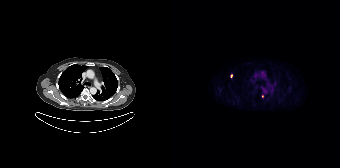
modality: PSMA PET/CT | tracer: [18F]PSMA-1007 | view: axial | PET matrix: 168×168
Coordinates are pixels of the whole 340×168 image, on the PET (right) panel. Small PSMA-avid foci (2 to 4 PET voxels across) near (center x, center y): (231, 75); (262, 96).